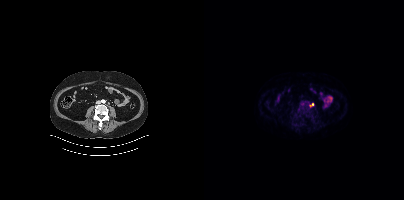
{"modality":"PSMA PET/CT","view":"axial","tracer":"18F","image_size":[404,200],"boxes_on":"pet_panel","coord_format":"x0,y0,x1,y1","lesion_bboxes":[],"small_foci_centers":[[311,104]]}